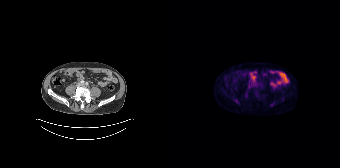
modality: PSMA PET/CT | tracer: 18F-PSMA | view: axial | PET matrix: 168×168
Coordinates are pixels of the whole 340×168 image, on the PET (right) panel. Small PSMA-avid focus (2 to 4 PET voxels across) near (center x, center y): (271, 104).